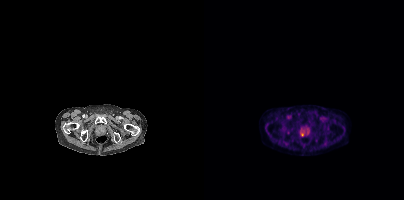
{"image_size":[404,200],"boxes_on":"pet_panel","coord_format":"x0,y0,x1,y1","lesion_bboxes":[],"small_foci_centers":[[302,134],[288,132]],"modality":"PSMA PET/CT","view":"axial","tracer":"18F-PSMA"}